- Two-panel axial: CT | PSMA PET, 18F tracer
- acquired on Siemens Biograph mCT Flow 20
- PET matrix 200×200, 4.1 mm in-plane voxel size
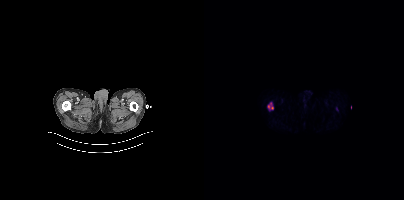
Findings: Coordinates are pixels of the whole 404×200 image, on the PET (right) panel. PSMA-avid tumor lesion bounding box (x0,y0,x1,y1): [268,102,273,109].